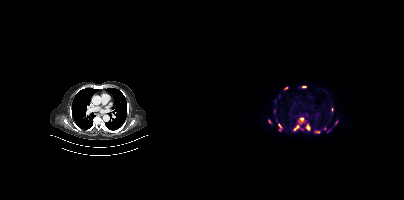
Coordinates are pixels of the whole 404×200 image, on the PET (right) panel. (showing 10 of 13 foci) PSMA-avid tumor lesion bounding boxes (x1, y1, x2, y2): x1=294 y1=124 x2=299 y2=130 | x1=306 y1=124 x2=310 y2=130 | x1=278 y1=124 x2=282 y2=130 | x1=302 y1=86 x2=306 y2=87. Small PSMA-avid foci (2 to 4 PET voxels across) near (center x, center y): (301, 119) | (317, 132) | (269, 121) | (328, 130) | (325, 128) | (335, 122).